Technique: Left: CT. Right: PSMA PET, same axial level, [18F]PSMA-1007 tracer.
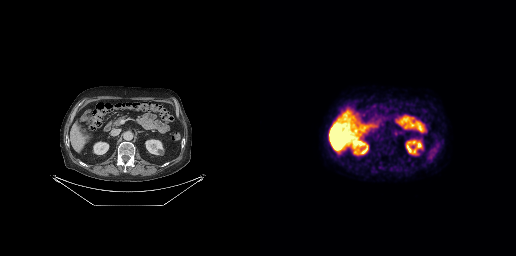
Findings: No PSMA-avid tumor lesions on this slice.